Technique: Paired axial CT (left) and PSMA PET (right), [18F]PSMA-1007 tracer. slice position z = 170 mm.
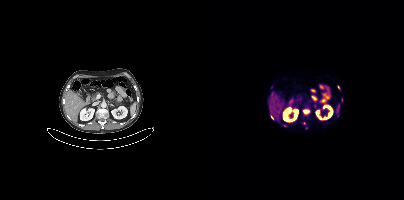
Findings: Coordinates are pixels of the whole 404×200 image, on the PET (right) panel. (showing 5 of 8 foci) PSMA-avid tumor lesion bounding box (x0,y0,x1,y1): [303,111,308,114]. Small PSMA-avid foci (2 to 4 PET voxels across) near (center x, center y): (272, 117); (285, 125); (271, 87); (306, 127).